modality: PSMA PET/CT | tracer: [18F]PSMA-1007 | view: axial | PET matrix: 200×200
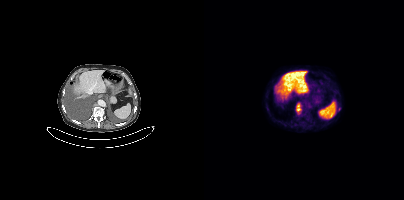
Coordinates are pixels of the whole 404×200 image, on the PET (right) panel. (showing 1 of 2 foci) PSMA-avid tumor lesion bounding box (x0,y0,x1,y1): [296,103,301,113].